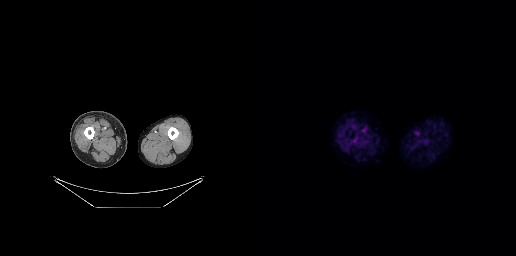
No PSMA-avid tumor lesions on this slice. Paired axial CT (left) and PSMA PET (right), 18F tracer. Acquired on GE Discovery 690. Slice position z = -845 mm. PET matrix 256×256, 2.7 mm in-plane voxel size.